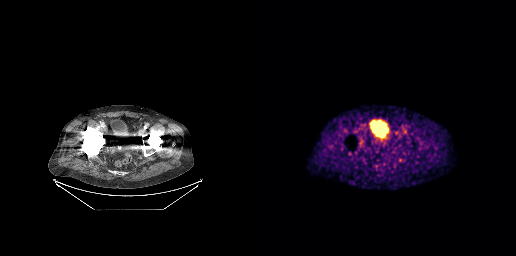
Findings: No PSMA-avid tumor lesions on this slice.
- Two-panel axial: CT | PSMA PET, 18F-PSMA tracer
- slice 79 of 263